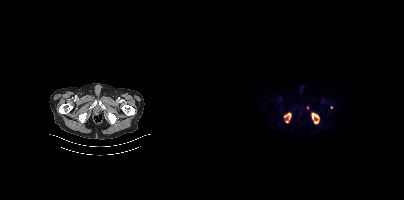
Coordinates are pixels of the whole 404×200 image, on the PET (right) panel. PSMA-avid tumor lesion bounding boxes (partial; 1 more focus not listed):
| # | x0 | y0 | x1 | y1 |
|---|---|---|---|---|
| 1 | 312 | 113 | 319 | 123 |
| 2 | 284 | 113 | 291 | 122 |
Small PSMA-avid focus (2 to 4 PET voxels across) near (center x, center y): (331, 107).
Paired axial CT (left) and PSMA PET (right), [18F]PSMA-1007 tracer. Acquired on Siemens Biograph mCT Flow 20. Slice 56 of 423. PET matrix 200×200, 4.1 mm in-plane voxel size.